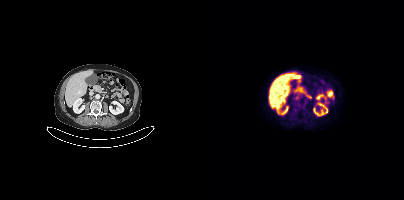
Negative for PSMA-avid disease on this slice.